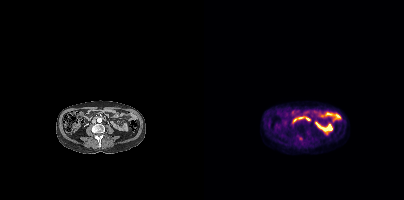
Coordinates are pixels of the whole 404×200 image, on the PET (right) panel. Small PSMA-avid focus (2 to 4 PET voxels across) near (center x, center y): (300, 138).